Facial anatomy redacted by setting a rectangular region of the head to black. Two-panel axial: CT | PSMA PET, 18F-PSMA tracer. Slice position z = -652 mm.
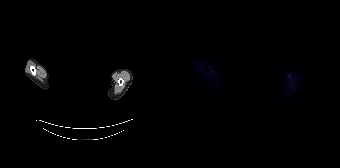
No PSMA-avid tumor lesions on this slice.